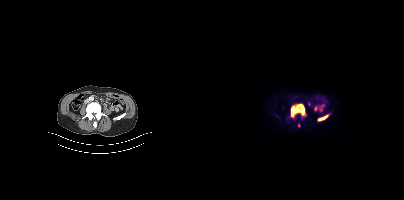
Left: CT. Right: PSMA PET, same axial level, [18F]PSMA-1007 tracer. Slice position z = -770 mm.
Coordinates are pixels of the whole 404×200 image, on the PET (right) panel. PSMA-avid tumor lesion bounding boxes:
| # | x0 | y0 | x1 | y1 |
|---|---|---|---|---|
| 1 | 290 | 103 | 306 | 117 |
| 2 | 319 | 115 | 328 | 121 |
Small PSMA-avid focus (2 to 4 PET voxels across) near (center x, center y): (299, 126).